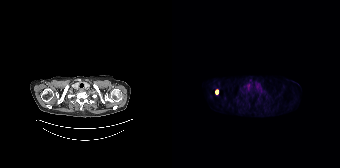
- Two-panel axial: CT | PSMA PET, 18F tracer
- acquired on Siemens Biograph 64-4R TruePoint
- PET matrix 168×168, 4.1 mm in-plane voxel size
Findings: Coordinates are pixels of the whole 340×168 image, on the PET (right) panel. PSMA-avid tumor lesion bounding box (x0,y0,x1,y1): [215,90,218,94].